Technique: Left: CT. Right: PSMA PET, same axial level, 18F-PSMA tracer. acquired on Siemens Biograph mCT Flow 20. slice 376 of 383.
Note: Privacy masking over the head, with the pixels inside a rectangle set to black.
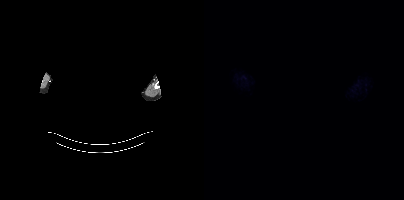
Findings: No tumor lesions annotated on this slice.